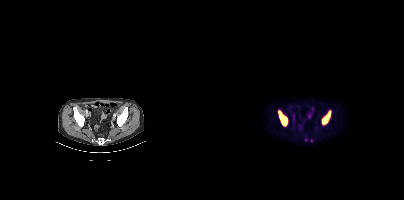
Coordinates are pixels of the whole 404×200 image, on the PET (right) panel. PSMA-avid tumor lesion bounding boxes:
| # | x0 | y0 | x1 | y1 |
|---|---|---|---|---|
| 1 | 279 | 111 | 286 | 125 |
| 2 | 322 | 111 | 330 | 124 |
Paired axial CT (left) and PSMA PET (right), [18F]PSMA-1007 tracer. Acquired on Siemens Biograph mCT Flow 20. PET matrix 200×200, 4.1 mm in-plane voxel size.